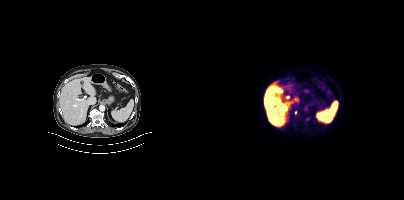
Coordinates are pixels of the whole 404×200 image, on the PET (right) panel. Small PSMA-avid focus (2 to 4 PET voxels across) near (center x, center y): (295, 112). Paired axial CT (left) and PSMA PET (right), [18F]PSMA-1007 tracer. Slice 259 of 466. PET matrix 200×200, 4.1 mm in-plane voxel size.